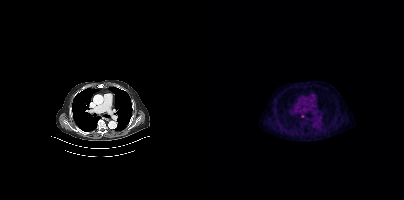
Coordinates are pixels of the whole 404×200 image, on the PET (right) panel. Small PSMA-avid focus (2 to 4 PET voxels across) near (center x, center y): (302, 116).